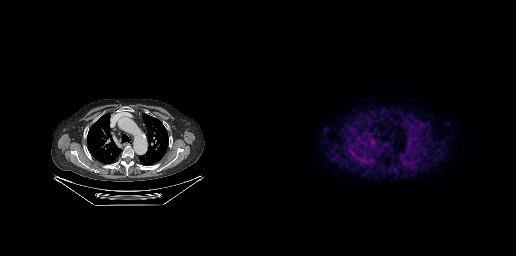
- Left: CT. Right: PSMA PET, same axial level, 18F tracer
- slice position z = -189 mm
Findings: No PSMA-avid tumor lesions on this slice.